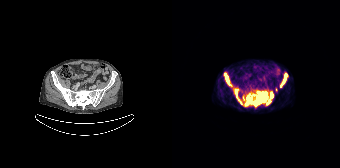
{"modality":"PSMA PET/CT","view":"axial","tracer":"68Ga-PSMA","image_size":[340,168],"boxes_on":"pet_panel","coord_format":"x0,y0,x1,y1","partial":true,"lesion_bboxes":[[245,91,267,106],[224,73,231,85],[266,92,273,104],[235,89,241,103],[282,74,287,83]],"small_foci_centers":[[276,89],[253,94]]}